Paired axial CT (left) and PSMA PET (right), [18F]PSMA-1007 tracer. Acquired on Siemens Biograph mCT Flow 20. Slice 256 of 444. PET matrix 200×200, 4.1 mm in-plane voxel size.
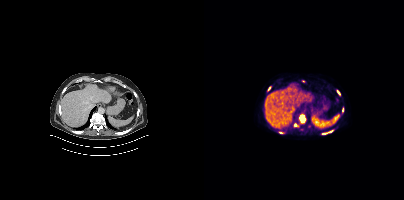
Coordinates are pixels of the whole 404×200 image, on the PET (right) panel. PSMA-avid tumor lesion bounding boxes:
| # | x0 | y0 | x1 | y1 |
|---|---|---|---|---|
| 1 | 299 | 116 | 305 | 122 |
| 2 | 294 | 124 | 298 | 126 |
| 3 | 337 | 90 | 340 | 94 |
Small PSMA-avid focus (2 to 4 PET voxels across) near (center x, center y): (330, 131).